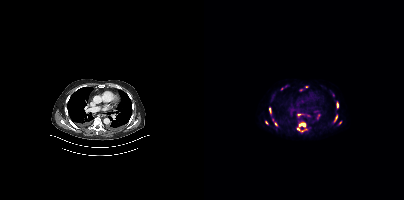
Technique: Paired axial CT (left) and PSMA PET (right), 18F tracer.
Findings: Coordinates are pixels of the whole 404×200 image, on the PET (right) panel. (showing 10 of 11 foci) PSMA-avid tumor lesion bounding boxes (x0, y0)-(x1, y1): (296, 121)-(307, 132); (334, 115)-(337, 122); (336, 102)-(338, 108); (269, 108)-(271, 113); (274, 122)-(277, 126); (297, 114)-(301, 115). Small PSMA-avid foci (2 to 4 PET voxels across) near (center x, center y): (266, 122); (333, 95); (340, 122); (306, 86).